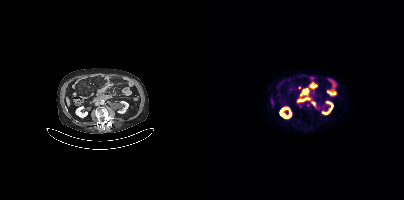
modality: PSMA PET/CT | tracer: 18F | view: axial
Coordinates are pixels of the whole 404×200 image, on the PET (right) panel. (showing 4 of 5 foci) PSMA-avid tumor lesion bounding boxes (x1, y1, x2, y2): x1=303 y1=89 x2=308 y2=93; x1=310 y1=84 x2=316 y2=88. Small PSMA-avid foci (2 to 4 PET voxels across) near (center x, center y): (308, 105); (300, 106).